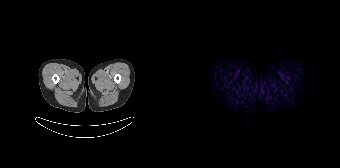
No tumor lesions annotated on this slice.